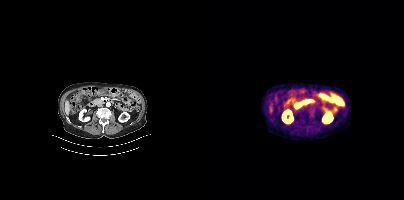
{"modality":"PSMA PET/CT","view":"axial","tracer":"18F","image_size":[404,200],"boxes_on":"pet_panel","coord_format":"x0,y0,x1,y1","psma_avid_lesions":false}